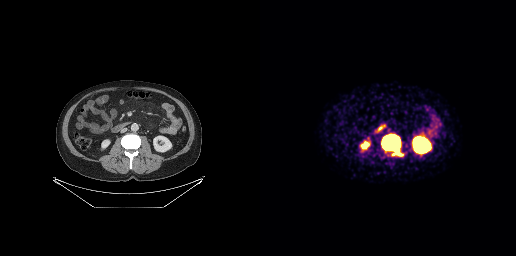
{"modality":"PSMA PET/CT","view":"axial","tracer":"68Ga","image_size":[516,256],"boxes_on":"pet_panel","coord_format":"x0,y0,x1,y1","partial":true,"lesion_bboxes":[[382,134,400,153]]}